modality: PSMA PET/CT | tracer: 18F | view: axial | PET matrix: 200×200
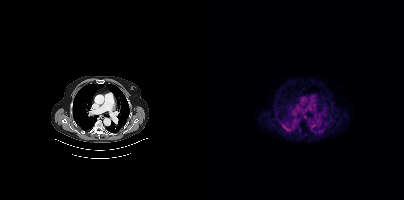
This slice has no annotated PSMA-avid lesion.